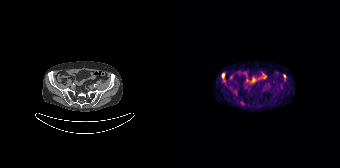
Coordinates are pixels of the whole 340×168 image, on the PET (right) panel. PSMA-avid tumor lesion bounding box (x0, y0)-(x1, y1): (222, 73)-(224, 77). Small PSMA-avid foci (2 to 4 PET voxels across) near (center x, center y): (284, 76) / (281, 87) / (235, 91).